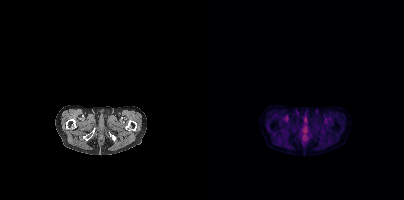
Findings: Negative for PSMA-avid disease on this slice.
- Left: CT. Right: PSMA PET, same axial level, 18F-PSMA tracer